- Two-panel axial: CT | PSMA PET, 18F-PSMA tracer
- slice 208 of 263
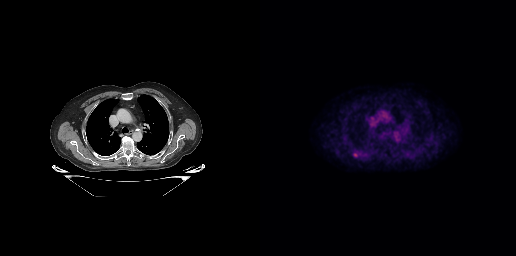
Findings: Coordinates are pixels of the whole 516×256 image, on the PET (right) panel. Small PSMA-avid focus (2 to 4 PET voxels across) near (center x, center y): (355, 154).